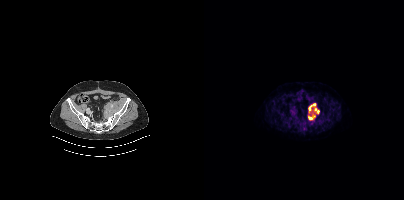
{"modality":"PSMA PET/CT","view":"axial","tracer":"[18F]PSMA-1007","image_size":[404,200],"boxes_on":"pet_panel","coord_format":"x0,y0,x1,y1","lesion_bboxes":[[308,103,319,120]]}